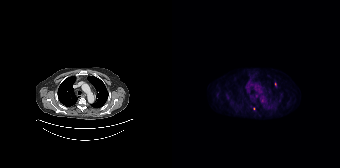
Two-panel axial: CT | PSMA PET, [18F]PSMA-1007 tracer. Acquired on Siemens Biograph 64-4R TruePoint. PET matrix 168×168, 4.1 mm in-plane voxel size. Coordinates are pixels of the whole 340×168 image, on the PET (right) panel. Small PSMA-avid focus (2 to 4 PET voxels across) near (center x, center y): (275, 84).